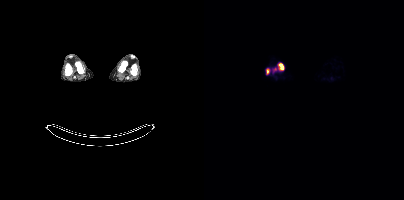
Coordinates are pixels of the whole 404×200 image, on the PET (right) panel. PSMA-avid tumor lesion bounding boxes:
| # | x0 | y0 | x1 | y1 |
|---|---|---|---|---|
| 1 | 279 | 63 | 283 | 69 |
| 2 | 267 | 70 | 268 | 74 |
Two-panel axial: CT | PSMA PET, [18F]PSMA-1007 tracer. Slice 284 of 963.